Two-panel axial: CT | PSMA PET, 18F tracer.
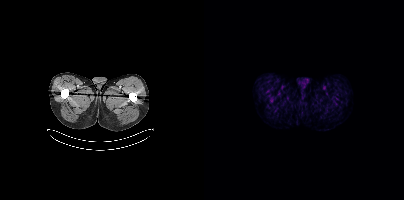
No PSMA-avid tumor lesions on this slice.